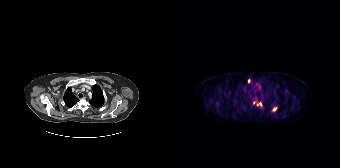
Coordinates are pixels of the whole 340×168 image, on the PET (right) panel. PSMA-avid tumor lesion bounding boxes (partial; 2 more foci not listed):
| # | x0 | y0 | x1 | y1 |
|---|---|---|---|---|
| 1 | 272 | 108 | 276 | 111 |
Small PSMA-avid foci (2 to 4 PET voxels across) near (center x, center y): (254, 102); (248, 80); (260, 103).
Two-panel axial: CT | PSMA PET, 18F-PSMA tracer. PET matrix 168×168, 4.1 mm in-plane voxel size.